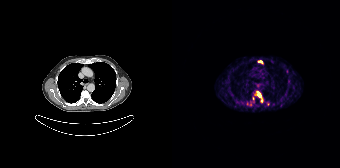
Technique: Left: CT. Right: PSMA PET, same axial level, 68Ga-PSMA tracer. PET matrix 168×168, 4.1 mm in-plane voxel size.
Findings: Coordinates are pixels of the whole 340×168 image, on the PET (right) panel. (showing 4 of 9 foci) PSMA-avid tumor lesion bounding boxes (x1, y1, x2, y2): x1=254 y1=91 x2=263 y2=102; x1=258 y1=60 x2=262 y2=63. Small PSMA-avid foci (2 to 4 PET voxels across) near (center x, center y): (288, 81); (253, 98).